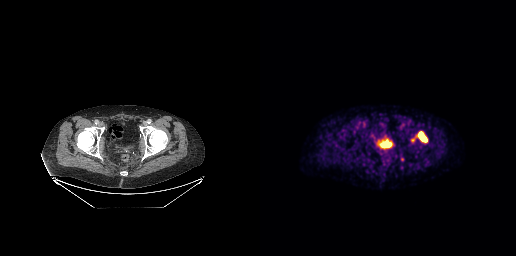
Findings: Coordinates are pixels of the whole 516×256 image, on the PET (right) panel. PSMA-avid tumor lesion bounding box (x0,y0,x1,y1): [417,131,427,142]. Small PSMA-avid focus (2 to 4 PET voxels across) near (center x, center y): (412, 139).
Technique: Two-panel axial: CT | PSMA PET, 18F tracer. acquired on GE Discovery 690. PET matrix 256×256, 2.7 mm in-plane voxel size.